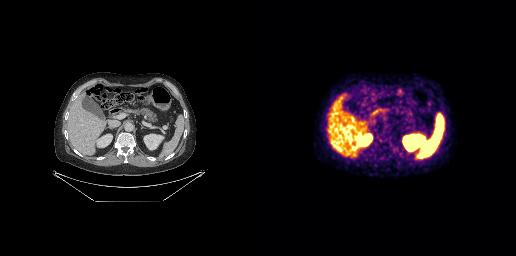
Left: CT. Right: PSMA PET, same axial level, 68Ga tracer. Acquired on GE Discovery 690. Slice 173 of 299. No tumor lesions annotated on this slice.